Paired axial CT (left) and PSMA PET (right), [18F]PSMA-1007 tracer. Slice 67 of 417.
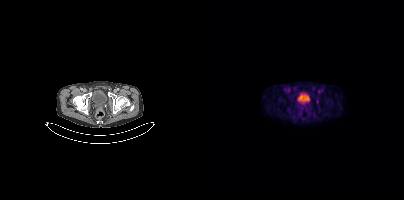
Coordinates are pixels of the whole 404×200 image, on the PET (right) panel. Small PSMA-avid focus (2 to 4 PET voxels across) near (center x, center y): (317, 101).